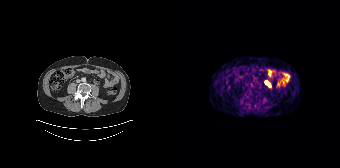
Coordinates are pixels of the whole 340×168 image, on the PET (right) panel. Small PSMA-avid foci (2 to 4 PET voxels across) near (center x, center y): (266, 82), (269, 85).